modality: PSMA PET/CT | tracer: 18F | view: axial
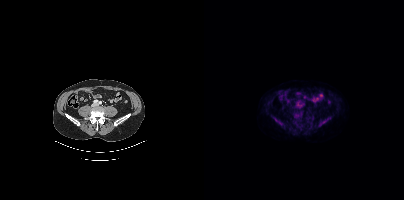
Negative for PSMA-avid disease on this slice.